Technique: Left: CT. Right: PSMA PET, same axial level, [18F]PSMA-1007 tracer. slice position z = -1244 mm. PET matrix 200×200, 4.1 mm in-plane voxel size.
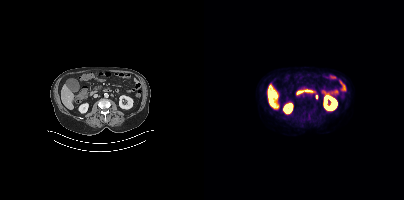
Findings: Coordinates are pixels of the whole 404×200 image, on the PET (right) panel. Small PSMA-avid foci (2 to 4 PET voxels across) near (center x, center y): (303, 95) | (316, 97).